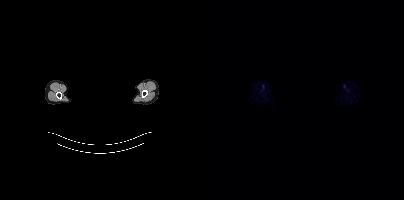
Paired axial CT (left) and PSMA PET (right), [18F]PSMA-1007 tracer. PET matrix 200×200, 4.1 mm in-plane voxel size. Face de-identified by blanking a block of the head. Negative for PSMA-avid disease on this slice.